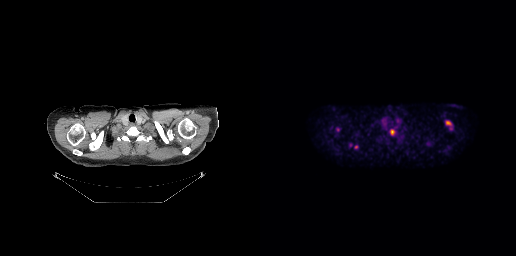
{"modality":"PSMA PET/CT","view":"axial","tracer":"18F","image_size":[516,256],"boxes_on":"pet_panel","coord_format":"x0,y0,x1,y1","partial":true,"lesion_bboxes":[[445,120,451,125],[390,129,394,135],[336,127,340,131]],"small_foci_centers":[[356,147],[450,128]]}